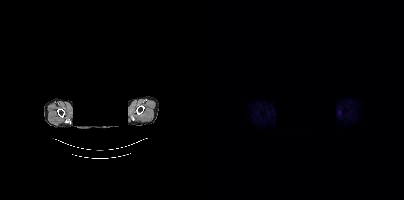
{"modality":"PSMA PET/CT","view":"axial","tracer":"[18F]PSMA-1007","image_size":[404,200],"boxes_on":"pet_panel","coord_format":"x0,y0,x1,y1","psma_avid_lesions":false,"redaction":"privacy mask over head"}